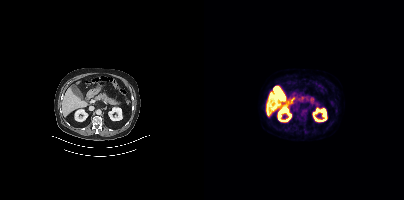
No tumor lesions annotated on this slice.